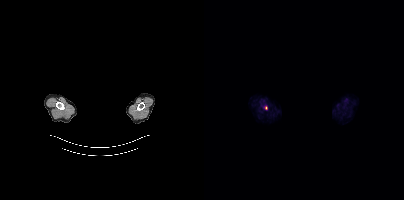
- a rectangle over the head was blacked out to remove identifiable facial features
- Paired axial CT (left) and PSMA PET (right), 18F tracer
- slice 373 of 405
Findings: Coordinates are pixels of the whole 404×200 image, on the PET (right) panel. Small PSMA-avid focus (2 to 4 PET voxels across) near (center x, center y): (266, 107).